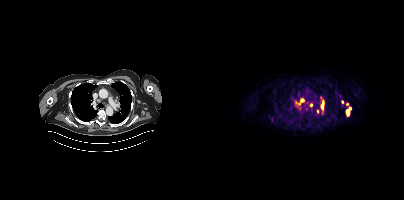
Coordinates are pixels of the whole 404×200 image, on the PET (right) panel. PSMA-avid tumor lesion bounding boxes (x0, y0)-(x1, y1): (346, 107)-(351, 114) | (321, 100)-(324, 107). Small PSMA-avid foci (2 to 4 PET voxels across) near (center x, center y): (311, 104) | (299, 104) | (302, 100) | (317, 111) | (342, 101) | (347, 103) | (298, 93).